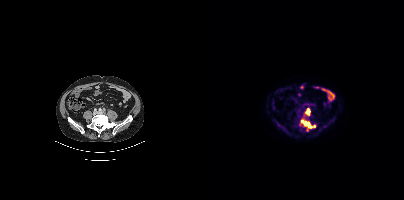
Findings: Coordinates are pixels of the whole 404×200 image, on the PET (right) panel. PSMA-avid tumor lesion bounding boxes (x1, y1, x2, y2): x1=301 y1=119 x2=315 y2=130 / x1=305 y1=108 x2=310 y2=115.
Technique: Paired axial CT (left) and PSMA PET (right), 18F tracer. PET matrix 200×200, 4.1 mm in-plane voxel size.